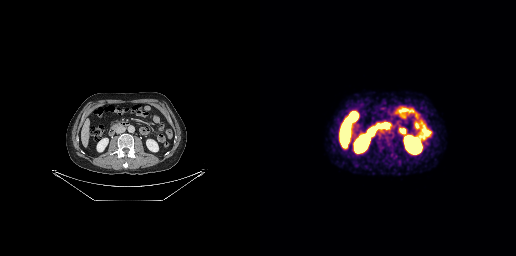
This slice has no annotated PSMA-avid lesion. Paired axial CT (left) and PSMA PET (right), [18F]PSMA-1007 tracer. Slice position z = -488 mm. PET matrix 256×256, 2.7 mm in-plane voxel size.